Paired axial CT (left) and PSMA PET (right), [18F]PSMA-1007 tracer. Slice 50 of 263.
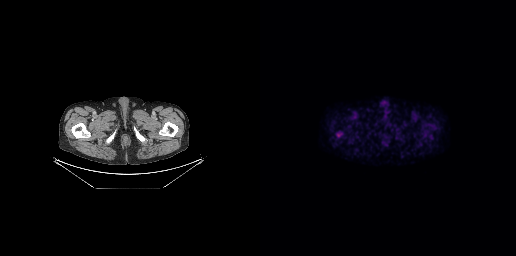
Coordinates are pixels of the whole 516×256 image, on the PET (right) panel. PSMA-avid tumor lesion bounding box (x0, y0)-(x1, y1): (336, 132)-(342, 137).